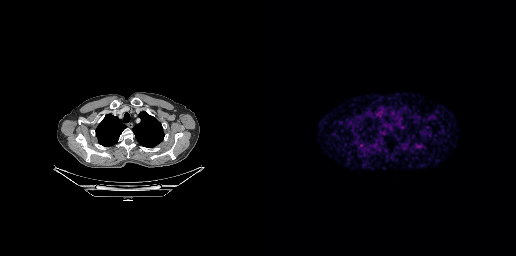
No PSMA-avid tumor lesions on this slice. Two-panel axial: CT | PSMA PET, [68Ga]Ga-PSMA-11 tracer. Slice position z = -327 mm. PET matrix 256×256, 2.7 mm in-plane voxel size.